- Two-panel axial: CT | PSMA PET, [18F]PSMA-1007 tracer
- PET matrix 200×200, 4.1 mm in-plane voxel size
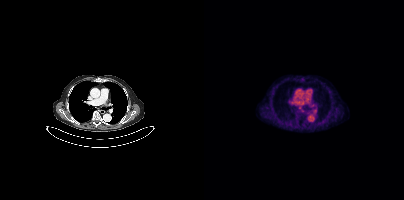
Findings: Coordinates are pixels of the whole 404×200 image, on the PET (right) panel. Small PSMA-avid foci (2 to 4 PET voxels across) near (center x, center y): (299, 108) / (291, 103).